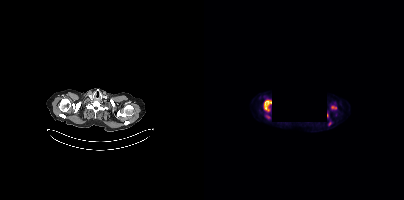
Findings: Coordinates are pixels of the whole 404×200 image, on the PET (right) panel. PSMA-avid tumor lesion bounding boxes (x0,y0,x1,y1): [264,100,271,111]; [331,106,336,108]. Small PSMA-avid foci (2 to 4 PET voxels across) near (center x, center y): (327, 115); (329, 123).
- Left: CT. Right: PSMA PET, same axial level, 18F-PSMA tracer
- acquired on Siemens Biograph mCT Flow 20
- slice position z = -404 mm
- a rectangular privacy mask was applied before release